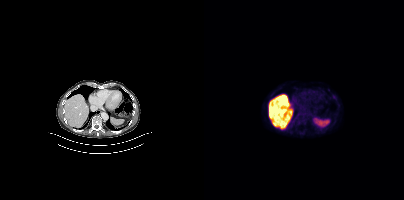
{"image_size":[404,200],"boxes_on":"pet_panel","coord_format":"x0,y0,x1,y1","psma_avid_lesions":false,"modality":"PSMA PET/CT","view":"axial","tracer":"18F"}